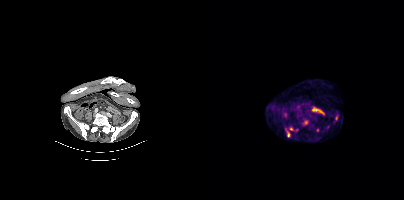
Findings: Coordinates are pixels of the whole 404×200 image, on the PET (right) panel. PSMA-avid tumor lesion bounding boxes (x0, y0)-(x1, y1): (285, 128)-(289, 136) / (303, 121)-(308, 125) / (335, 116)-(337, 120) / (294, 129)-(298, 131). Small PSMA-avid foci (2 to 4 PET voxels across) near (center x, center y): (328, 127) / (291, 129) / (317, 130).
Technique: Left: CT. Right: PSMA PET, same axial level, [18F]PSMA-1007 tracer. acquired on Siemens Biograph mCT Flow 20. PET matrix 200×200, 4.1 mm in-plane voxel size.